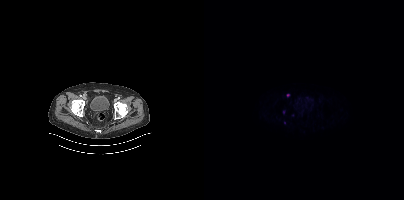
Left: CT. Right: PSMA PET, same axial level, 18F-PSMA tracer. Acquired on Siemens Biograph mCT Flow 20. Slice position z = -964 mm. Coordinates are pixels of the whole 404×200 image, on the PET (right) panel. Small PSMA-avid focus (2 to 4 PET voxels across) near (center x, center y): (287, 94).